- Two-panel axial: CT | PSMA PET, [18F]PSMA-1007 tracer
- acquired on GE Discovery 690
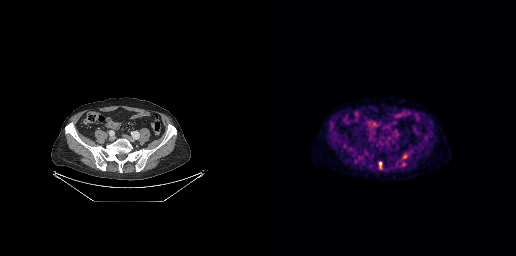
Findings: Coordinates are pixels of the whole 516×256 image, on the PET (right) panel. (showing 1 of 2 foci) Small PSMA-avid focus (2 to 4 PET voxels across) near (center x, center y): (380, 163).